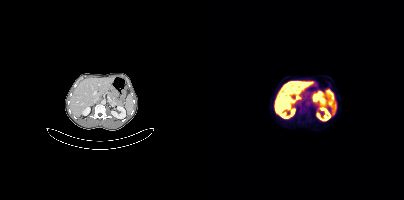
Coordinates are pixels of the whole 404×200 image, on the PET (right) panel. PSMA-avid tumor lesion bounding box (x0, y0)-(x1, y1): (299, 105)-(307, 113).